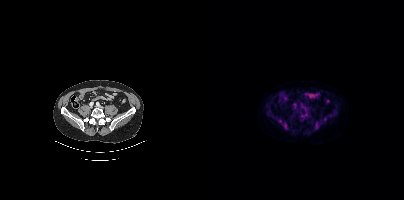
{"image_size":[404,200],"boxes_on":"pet_panel","coord_format":"x0,y0,x1,y1","psma_avid_lesions":false,"modality":"PSMA PET/CT","view":"axial","tracer":"18F"}